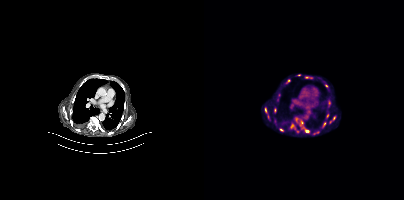
Findings: Coordinates are pixels of the whole 404×200 image, on the PET (right) panel. (showing 8 of 11 foci) PSMA-avid tumor lesion bounding boxes (x0, y0)-(x1, y1): (295, 118)-(309, 132) | (264, 107)-(269, 119) | (290, 123)-(295, 129) | (274, 108)-(276, 112) | (333, 116)-(335, 120). Small PSMA-avid foci (2 to 4 PET voxels across) near (center x, center y): (327, 115) | (324, 123) | (330, 122).
- Paired axial CT (left) and PSMA PET (right), 18F-PSMA tracer
- slice 239 of 367